- Paired axial CT (left) and PSMA PET (right), 18F-PSMA tracer
- slice 125 of 263
- PET matrix 256×256, 2.7 mm in-plane voxel size
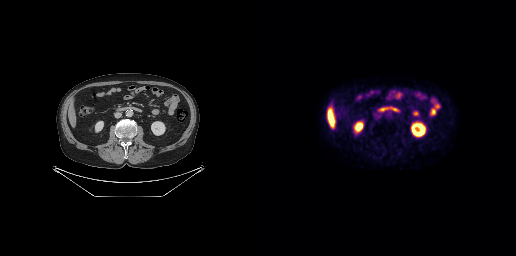
Findings: Negative for PSMA-avid disease on this slice.